- Paired axial CT (left) and PSMA PET (right), 18F tracer
- PET matrix 200×200, 4.1 mm in-plane voxel size
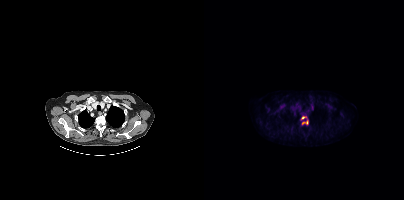
Findings: Coordinates are pixels of the whole 404×200 image, on the PET (right) panel. PSMA-avid tumor lesion bounding boxes (x0, y0)-(x1, y1): (302, 120)-(308, 124) / (301, 116)-(306, 119).